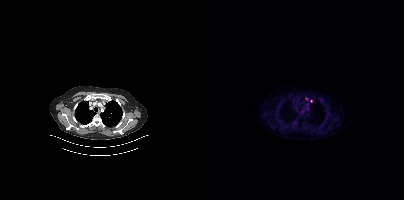
Two-panel axial: CT | PSMA PET, 18F-PSMA tracer. Slice 282 of 354. Only PSMA-avid lesion pieces thinner than 2 PET voxels on this slice (not listed).